- Paired axial CT (left) and PSMA PET (right), [18F]PSMA-1007 tracer
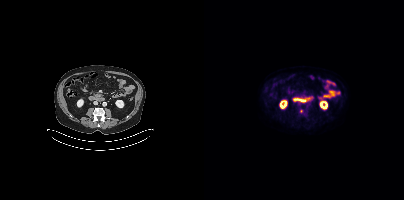
Findings: Coordinates are pixels of the whole 404×200 image, on the PET (right) panel. Small PSMA-avid focus (2 to 4 PET voxels across) near (center x, center y): (301, 111).